Paired axial CT (left) and PSMA PET (right), [18F]PSMA-1007 tracer. Acquired on Siemens Biograph mCT Flow 20. Slice position z = -1504 mm. PET matrix 200×200, 4.1 mm in-plane voxel size.
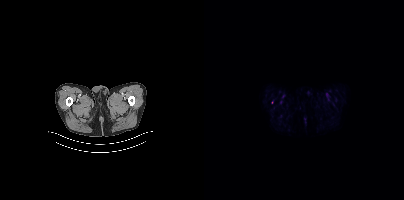
Coordinates are pixels of the whole 404×200 image, on the PET (right) panel. Small PSMA-avid focus (2 to 4 PET voxels across) near (center x, center y): (272, 102).